modality: PSMA PET/CT | tracer: [18F]PSMA-1007 | view: axial | PET matrix: 256×256
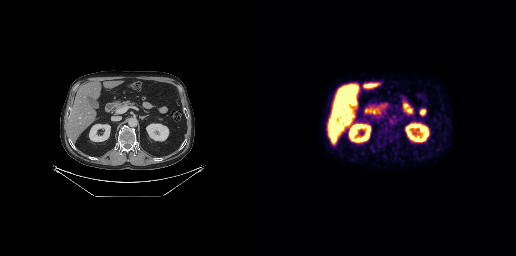
No tumor lesions annotated on this slice.